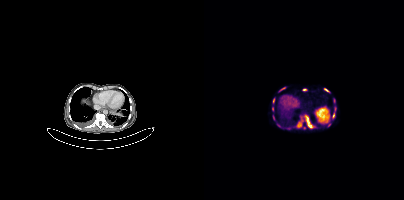
modality: PSMA PET/CT | tracer: 68Ga-PSMA | view: axial
Coordinates are pixels of the whole 404×200 image, on the PET (right) panel. (showing 10 of 14 foci) PSMA-avid tumor lesion bounding boxes (x0,y0,x1,y1): [305,115,312,128] [298,122,301,126] [279,87,285,91] [333,114,334,118] [325,89,329,92]. Small PSMA-avid foci (2 to 4 PET voxels across) near (center x, center y): (304, 89) (272, 108) (335, 108) (273, 98) (278, 125).